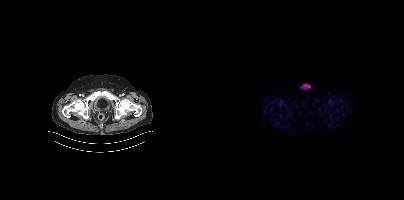
Two-panel axial: CT | PSMA PET, 18F tracer. Acquired on Siemens Biograph mCT Flow 20. PET matrix 200×200, 4.1 mm in-plane voxel size. Negative for PSMA-avid disease on this slice.